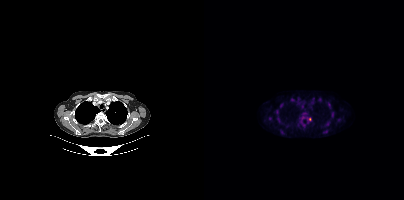
Paired axial CT (left) and PSMA PET (right), 18F-PSMA tracer. Acquired on Siemens Biograph mCT Flow 20. Slice 310 of 401.
Coordinates are pixels of the whole 404×200 image, on the PET (right) panel. PSMA-avid tumor lesion bounding boxes (partial; 2 more foci not listed):
| # | x0 | y0 | x1 | y1 |
|---|---|---|---|---|
| 1 | 332 | 112 | 333 | 116 |
Small PSMA-avid foci (2 to 4 PET voxels across) near (center x, center y): (281, 105); (309, 119); (269, 118).